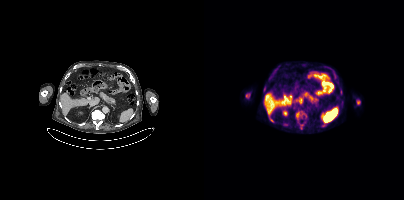
Two-panel axial: CT | PSMA PET, [18F]PSMA-1007 tracer. Acquired on Siemens Biograph mCT Flow 20. Slice 228 of 401.
Coordinates are pixels of the whole 404×200 image, on the PET (right) panel. PSMA-avid tumor lesion bounding boxes:
| # | x0 | y0 | x1 | y1 |
|---|---|---|---|---|
| 1 | 340 | 90 | 341 | 94 |
Small PSMA-avid foci (2 to 4 PET voxels across) near (center x, center y): (247, 95); (299, 114); (357, 101); (284, 124).